modality: PSMA PET/CT | tracer: 18F | view: axial | PET matrix: 200×200
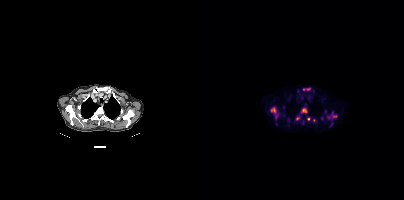
Coordinates are pixels of the whole 404×200 image, on the PET (right) panel. (showing 8 of 9 foci) PSMA-avid tumor lesion bounding boxes (x0, y0)-(x1, y1): (270, 106)-(278, 118) | (302, 108)-(306, 112) | (303, 88)-(310, 90) | (331, 113)-(337, 118) | (296, 116)-(300, 119). Small PSMA-avid foci (2 to 4 PET voxels across) near (center x, center y): (314, 120) | (309, 119) | (328, 117).